Two-panel axial: CT | PSMA PET, [18F]PSMA-1007 tracer. Slice 84 of 387. PET matrix 200×200, 4.1 mm in-plane voxel size.
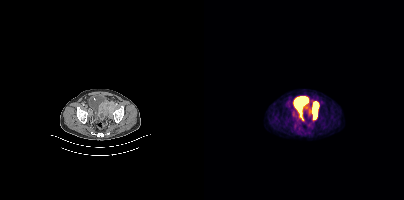
Coordinates are pixels of the whole 404×200 image, on the PET (right) panel. PSMA-avid tumor lesion bounding boxes:
| # | x0 | y0 | x1 | y1 |
|---|---|---|---|---|
| 1 | 313 | 102 | 318 | 118 |